Left: CT. Right: PSMA PET, same axial level, [18F]PSMA-1007 tracer. Slice position z = -478 mm.
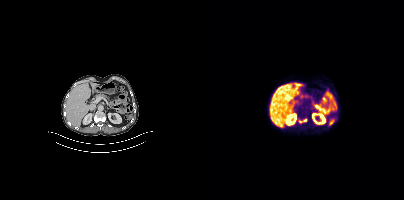
Coordinates are pixels of the whole 404×200 image, on the PET (right) panel. PSMA-avid tumor lesion bounding boxes:
| # | x0 | y0 | x1 | y1 |
|---|---|---|---|---|
| 1 | 299 | 119 | 306 | 122 |